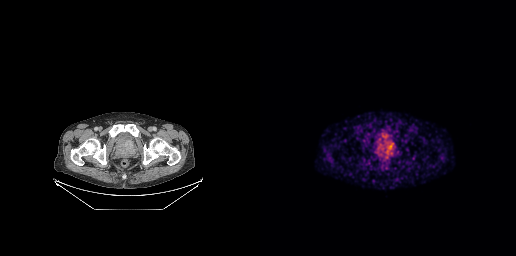
{"modality":"PSMA PET/CT","view":"axial","tracer":"68Ga-PSMA","image_size":[516,256],"boxes_on":"pet_panel","coord_format":"x0,y0,x1,y1","lesion_bboxes":[[376,136,394,158]]}